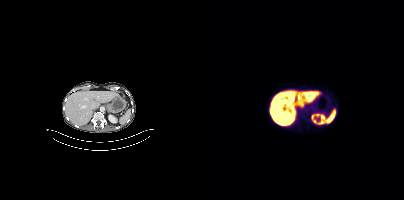
Negative for PSMA-avid disease on this slice.